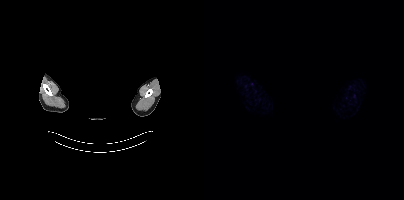
No PSMA-avid tumor lesions on this slice.
modality: PSMA PET/CT | tracer: 68Ga | view: axial | redaction: head region blacked out before release